Technique: Left: CT. Right: PSMA PET, same axial level, 18F-PSMA tracer.
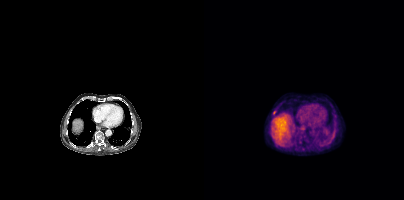
Findings: Coordinates are pixels of the whole 404×200 image, on the PET (right) panel. Small PSMA-avid focus (2 to 4 PET voxels across) near (center x, center y): (274, 112).